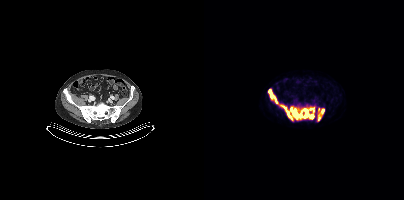
- Two-panel axial: CT | PSMA PET, 18F-PSMA tracer
- slice position z = -873 mm
Findings: Coordinates are pixels of the whole 404×200 image, on the PET (right) panel. (showing 7 of 8 foci) PSMA-avid tumor lesion bounding boxes (x1, y1, x2, y2): x1=290 y1=107 x2=314 y2=118 | x1=268 y1=89 x2=278 y2=103 | x1=280 y1=105 x2=292 y2=119 | x1=318 y1=114 x2=320 y2=120. Small PSMA-avid foci (2 to 4 PET voxels across) near (center x, center y): (323, 110) | (313, 109) | (310, 108).